- Two-panel axial: CT | PSMA PET, 18F-PSMA tracer
- acquired on Siemens Biograph mCT Flow 20
- slice 47 of 508
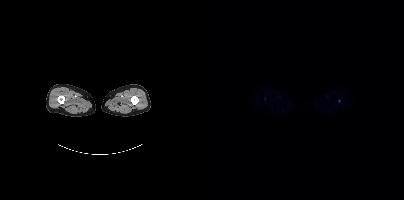
Findings: Only PSMA-avid lesion pieces thinner than 2 PET voxels on this slice (not listed).